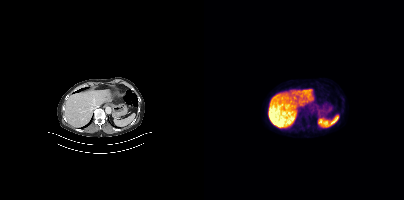
This slice has no annotated PSMA-avid lesion.